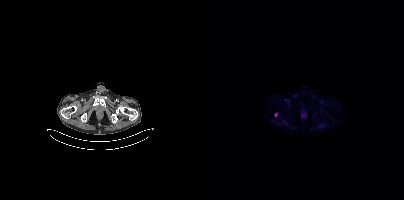
Findings: Coordinates are pixels of the whole 404×200 image, on the PET (right) panel. Small PSMA-avid focus (2 to 4 PET voxels across) near (center x, center y): (275, 114).
- Two-panel axial: CT | PSMA PET, [18F]PSMA-1007 tracer
- acquired on Siemens Biograph mCT Flow 20
- PET matrix 200×200, 4.1 mm in-plane voxel size